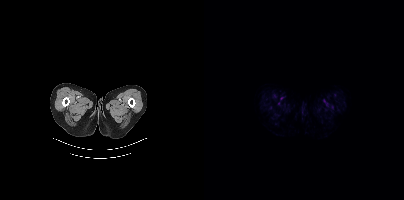
Negative for PSMA-avid disease on this slice.